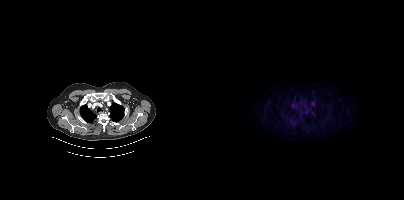
Technique: Left: CT. Right: PSMA PET, same axial level, [18F]PSMA-1007 tracer. slice position z = -993 mm. PET matrix 200×200, 4.1 mm in-plane voxel size.
Findings: This slice has no annotated PSMA-avid lesion.